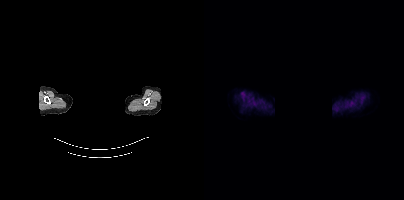
{"modality":"PSMA PET/CT","view":"axial","tracer":"18F","image_size":[404,200],"boxes_on":"pet_panel","coord_format":"x0,y0,x1,y1","de-identification":"privacy mask over head","psma_avid_lesions":false}